Privacy masking over the head, with the pixels inside a rectangle set to black.
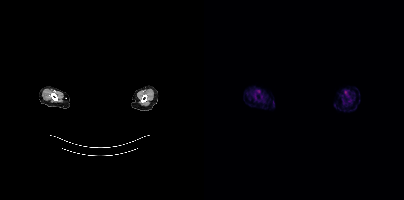
This slice has no annotated PSMA-avid lesion.